Two-panel axial: CT | PSMA PET, 18F tracer. Acquired on Siemens Biograph mCT Flow 20. Slice 87 of 383. PET matrix 200×200, 4.1 mm in-plane voxel size.
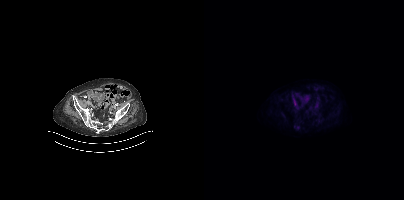
This slice has no annotated PSMA-avid lesion.